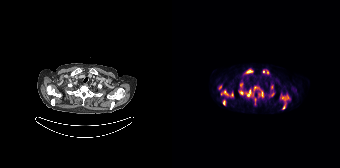
Findings: Coordinates are pixels of the whole 340×168 image, on the PET (right) panel. PSMA-avid tumor lesion bounding boxes (x1, y1, x2, y2): x1=239 y1=89 x2=253 y2=97 | x1=280 y1=94 x2=289 y2=109 | x1=253 y1=86 x2=263 y2=97 | x1=245 y1=69 x2=253 y2=73 | x1=221 y1=90 x2=228 y2=95 | x1=223 y1=100 x2=225 y2=105 | x1=271 y1=85 x2=273 y2=89 | x1=270 y1=92 x2=274 y2=96 | x1=240 y1=83 x2=242 y2=87 | x1=255 y1=98 x2=256 y2=104. Small PSMA-avid foci (2 to 4 PET voxels across) near (center x, center y): (231, 94) | (220, 87) | (263, 71) | (267, 72).
Technique: Two-panel axial: CT | PSMA PET, [18F]PSMA-1007 tracer. slice position z = -1060 mm.